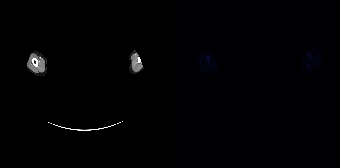
The head region is masked for de-identification. Paired axial CT (left) and PSMA PET (right), 18F tracer. Negative for PSMA-avid disease on this slice.